modality: PSMA PET/CT | tracer: 18F-PSMA | view: axial
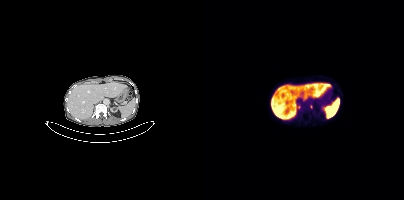
Coordinates are pixels of the whole 404×200 image, on the PET (right) panel. (showing 1 of 2 foci) Small PSMA-avid focus (2 to 4 PET voxels across) near (center x, center y): (299, 106).